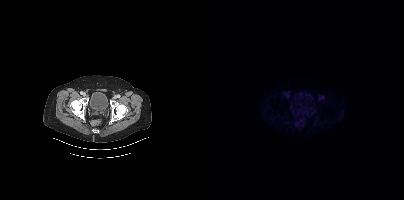
- Two-panel axial: CT | PSMA PET, 18F tracer
- acquired on Siemens Biograph mCT Flow 20
Findings: No PSMA-avid tumor lesions on this slice.